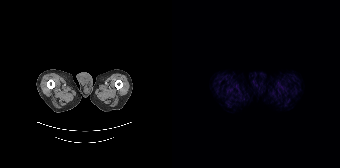
This slice has no annotated PSMA-avid lesion.